- Left: CT. Right: PSMA PET, same axial level, 18F-PSMA tracer
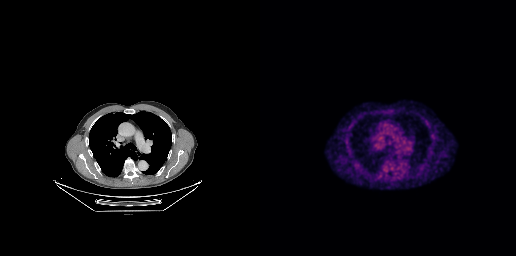
Findings: Negative for PSMA-avid disease on this slice.